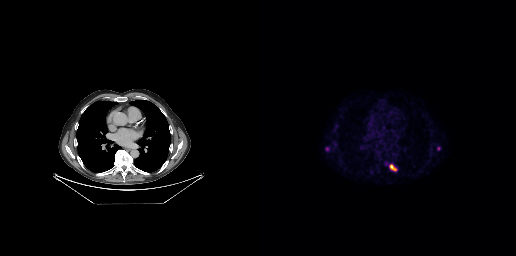
- Paired axial CT (left) and PSMA PET (right), 18F-PSMA tracer
- slice 185 of 263
- PET matrix 256×256, 2.7 mm in-plane voxel size
Findings: Coordinates are pixels of the whole 516×256 image, on the PET (right) panel. PSMA-avid tumor lesion bounding box (x0,y0,x1,y1): [389,164,397,171]. Small PSMA-avid foci (2 to 4 PET voxels across) near (center x, center y): (438, 148), (327, 148).